Technique: Two-panel axial: CT | PSMA PET, 18F-PSMA tracer.
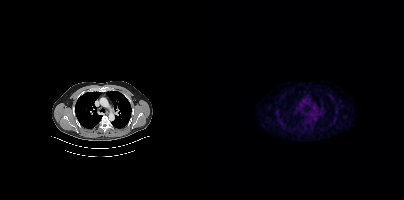
Findings: Negative for PSMA-avid disease on this slice.